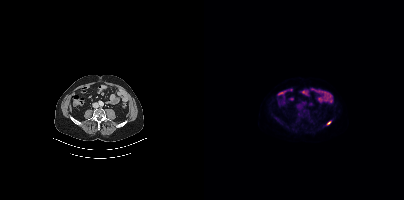
Two-panel axial: CT | PSMA PET, 18F-PSMA tracer. Slice 150 of 401. PET matrix 200×200, 4.1 mm in-plane voxel size. Coordinates are pixels of the whole 404×200 image, on the PET (right) panel. PSMA-avid tumor lesion bounding box (x0, y0)-(x1, y1): (327, 121)-(331, 124).